Two-panel axial: CT | PSMA PET, 68Ga tracer. Slice 51 of 263.
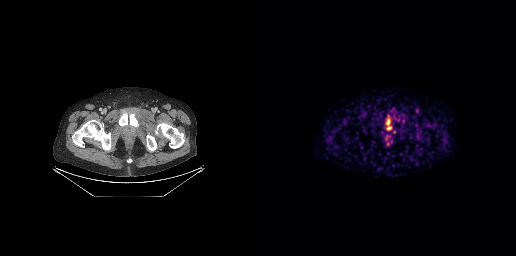
Coordinates are pixels of the whole 516×256 image, on the PET (right) panel. PSMA-avid tumor lesion bounding box (x0,y0,x1,y1): [387,126,391,129].